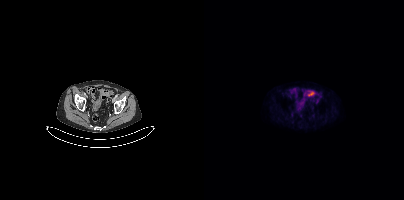
modality: PSMA PET/CT | tracer: 18F-PSMA | view: axial
No PSMA-avid tumor lesions on this slice.